Left: CT. Right: PSMA PET, same axial level, 18F-PSMA tracer. Slice 248 of 415. PET matrix 200×200, 4.1 mm in-plane voxel size.
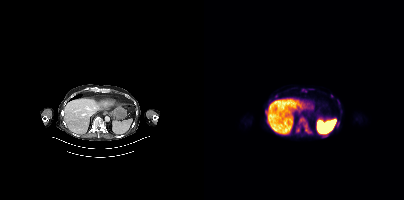
Coordinates are pixels of the whole 404×200 image, on the PET (right) panel. PSMA-avid tumor lesion bounding boxes (partial; 1 more focus not listed):
| # | x0 | y0 | x1 | y1 |
|---|---|---|---|---|
| 1 | 299 | 117 | 312 | 133 |
| 2 | 296 | 126 | 300 | 133 |
| 3 | 336 | 122 | 339 | 127 |
| 4 | 321 | 135 | 326 | 137 |
| 5 | 302 | 89 | 306 | 92 |
| 6 | 308 | 88 | 312 | 89 |
Small PSMA-avid foci (2 to 4 PET voxels across) near (center x, center y): (332, 95); (276, 96); (340, 111); (265, 111); (337, 100).